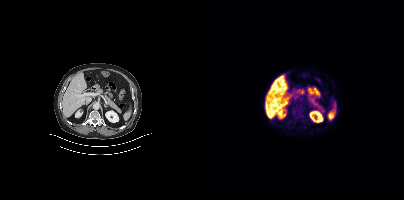
{"modality":"PSMA PET/CT","view":"axial","tracer":"[18F]PSMA-1007","image_size":[404,200],"boxes_on":"pet_panel","coord_format":"x0,y0,x1,y1","psma_avid_lesions":false}